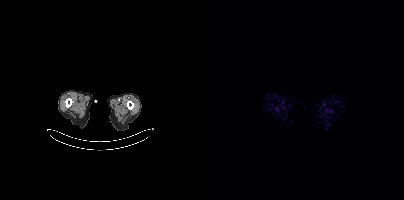
{"modality":"PSMA PET/CT","view":"axial","tracer":"18F-PSMA","image_size":[404,200],"boxes_on":"pet_panel","coord_format":"x0,y0,x1,y1","psma_avid_lesions":false}